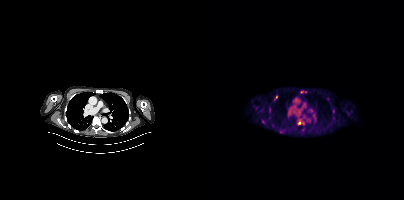
{"modality":"PSMA PET/CT","view":"axial","tracer":"18F-PSMA","image_size":[404,200],"boxes_on":"pet_panel","coord_format":"x0,y0,x1,y1","lesion_bboxes":[[298,122,304,124]],"small_foci_centers":[[333,110]]}